- Paired axial CT (left) and PSMA PET (right), [18F]PSMA-1007 tracer
- PET matrix 200×200, 4.1 mm in-plane voxel size
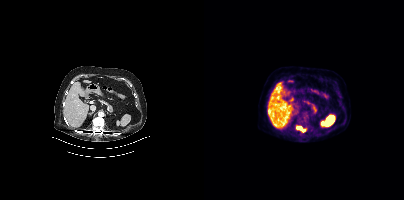
Findings: Coordinates are pixels of the whole 404×200 image, on the PET (right) panel. PSMA-avid tumor lesion bounding box (x0, y0)-(x1, y1): (297, 126)-(305, 131).